- Paired axial CT (left) and PSMA PET (right), 18F-PSMA tracer
- slice 191 of 411
- PET matrix 200×200, 4.1 mm in-plane voxel size
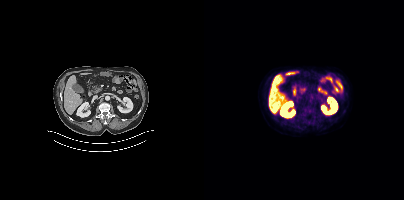
Findings: Negative for PSMA-avid disease on this slice.